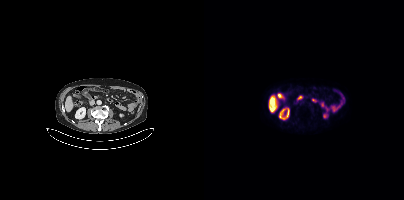
This slice has no annotated PSMA-avid lesion.